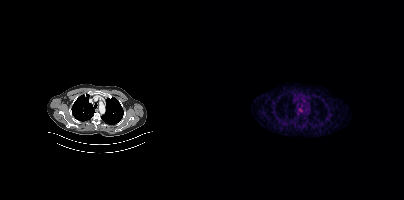
Negative for PSMA-avid disease on this slice.